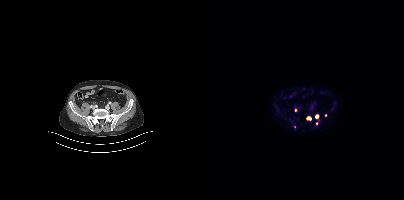
modality: PSMA PET/CT | tracer: 18F-PSMA | view: axial | PET matrix: 200×200
Coordinates are pixels of the whole 404×200 image, on the PET (right) panel. (showing 4 of 6 foci) Small PSMA-avid foci (2 to 4 PET voxels across) near (center x, center y): (308, 118), (295, 110), (316, 116), (316, 123).